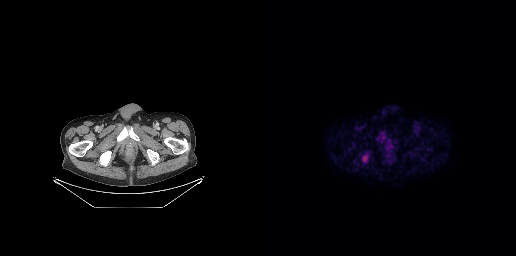
{"modality":"PSMA PET/CT","view":"axial","tracer":"18F","image_size":[516,256],"boxes_on":"pet_panel","coord_format":"x0,y0,x1,y1","psma_avid_lesions":false}